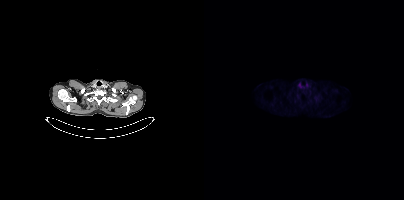
No tumor lesions annotated on this slice.